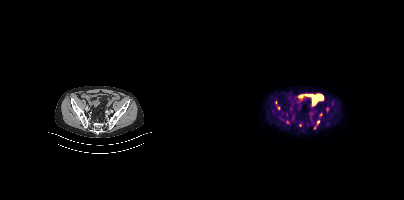
- Left: CT. Right: PSMA PET, same axial level, 18F-PSMA tracer
- slice 92 of 407
- PET matrix 200×200, 4.1 mm in-plane voxel size
Findings: Coordinates are pixels of the whole 404×200 image, on the PET (right) panel. (showing 3 of 7 foci) Small PSMA-avid foci (2 to 4 PET voxels across) near (center x, center y): (318, 122) / (278, 108) / (327, 109).